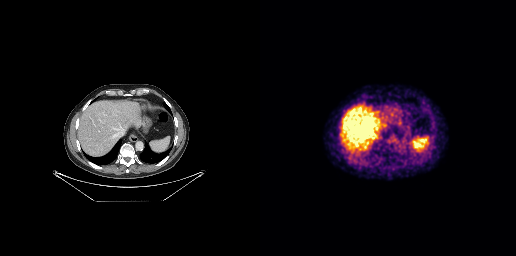
This slice has no annotated PSMA-avid lesion. Paired axial CT (left) and PSMA PET (right), [68Ga]Ga-PSMA-11 tracer. Acquired on GE Discovery 690.